Paired axial CT (left) and PSMA PET (right), [18F]PSMA-1007 tracer. Acquired on Siemens Biograph mCT Flow 20.
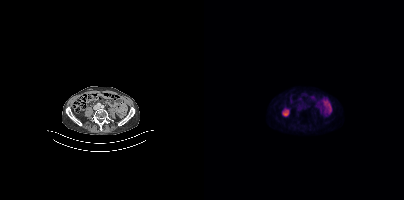
This slice has no annotated PSMA-avid lesion.